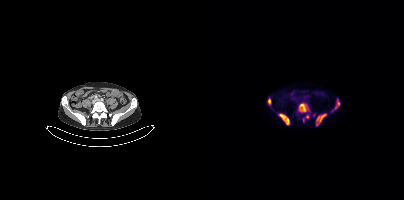
Technique: Left: CT. Right: PSMA PET, same axial level, [18F]PSMA-1007 tracer.
Findings: Coordinates are pixels of the whole 404×200 image, on the PET (right) panel. (showing 7 of 8 foci) PSMA-avid tumor lesion bounding boxes (x0,y0,x1,y1): [298,103,309,112], [278,113,289,124], [316,113,326,125], [334,99,339,109], [268,98,270,104]. Small PSMA-avid foci (2 to 4 PET voxels across) near (center x, center y): (307, 116), (303, 119).